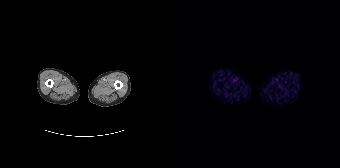
No tumor lesions annotated on this slice.
modality: PSMA PET/CT | tracer: 68Ga-PSMA | view: axial | PET matrix: 168×168